Technique: Two-panel axial: CT | PSMA PET, [18F]PSMA-1007 tracer. PET matrix 200×200, 4.1 mm in-plane voxel size.
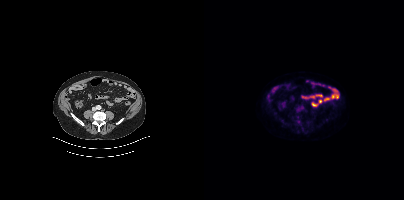
Findings: This slice has no annotated PSMA-avid lesion.